Technique: Left: CT. Right: PSMA PET, same axial level, 68Ga tracer. acquired on Siemens Biograph mCT Flow 20.
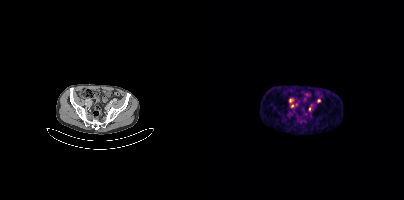
Findings: Coordinates are pixels of the whole 404×200 image, on the PET (right) panel. (showing 5 of 6 foci) Small PSMA-avid foci (2 to 4 PET voxels across) near (center x, center y): (318, 100); (290, 100); (309, 108); (292, 106); (296, 104).